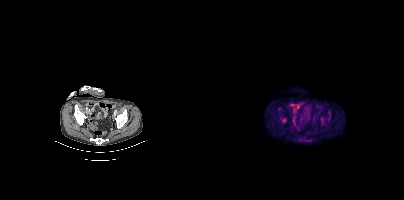
Coordinates are pixels of the whole 404×200 image, on the PET (right) panel. (showing 4 of 5 foci) PSMA-avid tumor lesion bounding box (x0, y0)-(x1, y1): (328, 112)-(330, 117). Small PSMA-avid foci (2 to 4 PET voxels across) near (center x, center y): (283, 119); (322, 118); (298, 139).